modality: PSMA PET/CT | tracer: [68Ga]Ga-PSMA-11 | view: axial | PET matrix: 200×200
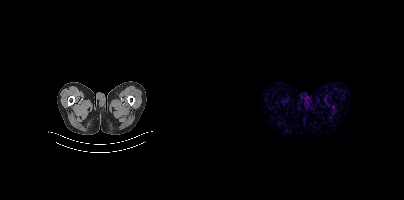
No PSMA-avid tumor lesions on this slice.